Left: CT. Right: PSMA PET, same axial level, [18F]PSMA-1007 tracer. Slice position z = -477 mm. PET matrix 200×200, 4.1 mm in-plane voxel size.
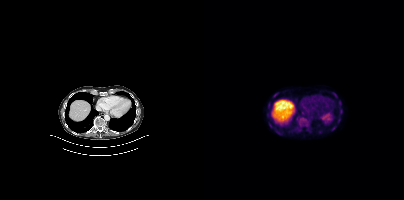
Coordinates are pixels of the whole 404×200 image, on the PET (right) panel. PSMA-avid tumor lesion bounding boxes (partial; 2 more foci not listed):
| # | x0 | y0 | x1 | y1 |
|---|---|---|---|---|
| 1 | 268 | 103 | 270 | 108 |
| 2 | 340 | 109 | 342 | 114 |
Small PSMA-avid foci (2 to 4 PET voxels across) near (center x, center y): (340, 103); (273, 96); (277, 93); (334, 93).